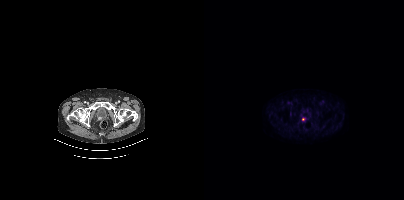
Coordinates are pixels of the whole 404×200 image, on the PET (right) panel. Small PSMA-avid focus (2 to 4 PET voxels across) near (center x, center y): (303, 119). Two-panel axial: CT | PSMA PET, 18F-PSMA tracer. Slice position z = -828 mm. PET matrix 200×200, 4.1 mm in-plane voxel size.